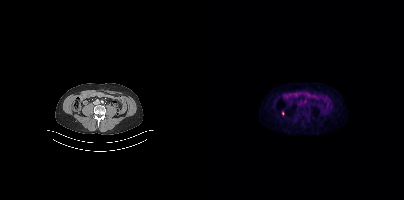
Coordinates are pixels of the whole 404×200 image, on the PET (right) panel. Small PSMA-avid focus (2 to 4 PET voxels across) near (center x, center y): (282, 113).